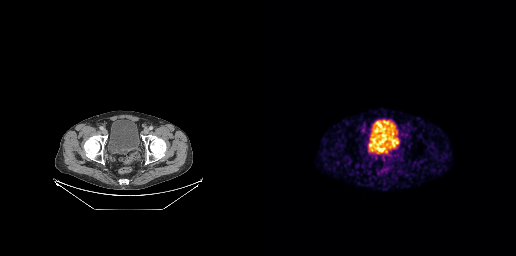
Left: CT. Right: PSMA PET, same axial level, 68Ga tracer. Slice 50 of 263. PET matrix 256×256, 2.7 mm in-plane voxel size. Coordinates are pixels of the whole 516×256 image, on the PET (right) panel. PSMA-avid tumor lesion bounding box (x0, y0)-(x1, y1): (372, 140)-(391, 152).